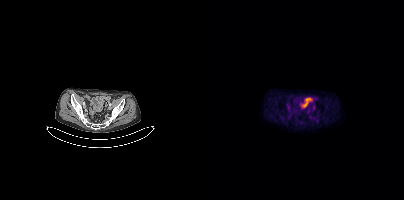
Left: CT. Right: PSMA PET, same axial level, [18F]PSMA-1007 tracer. PET matrix 200×200, 4.1 mm in-plane voxel size. No PSMA-avid tumor lesions on this slice.